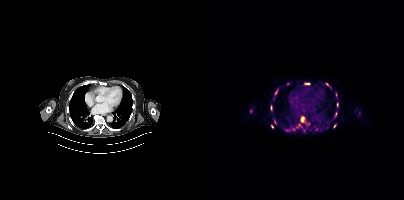
Coordinates are pixels of the whole 404×200 image, on the PET (right) panel. (showing 12 of 17 foci) PSMA-avid tumor lesion bounding boxes (x0,y0,x1,y1): [301,117,304,121]; [304,83,309,84]; [275,90,277,94]; [335,112,336,116]. Small PSMA-avid foci (2 to 4 PET voxels across) near (center x, center y): (316, 129); (337, 104); (297, 125); (250, 111); (334, 126); (272, 127); (327, 84); (293, 129). Paired axial CT (left) and PSMA PET (right), [18F]PSMA-1007 tracer. Acquired on Siemens Biograph mCT Flow 20.